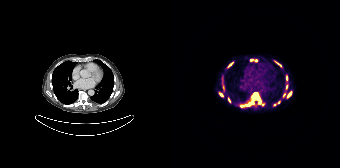
modality: PSMA PET/CT | tracer: 68Ga-PSMA | view: axial | PET matrix: 168×168
Coordinates are pixels of the whole 340×168 image, on the PET (right) panel. (showing 10 of 14 foci) PSMA-avid tumor lesion bounding boxes (x0,y0,x1,y1): [249,93,263,105], [287,91,291,97], [219,93,223,96], [275,61,281,66], [228,98,230,102]. Small PSMA-avid foci (2 to 4 PET voxels across) near (center x, center y): (286, 77), (241, 106), (286, 86), (230, 65), (274, 104).